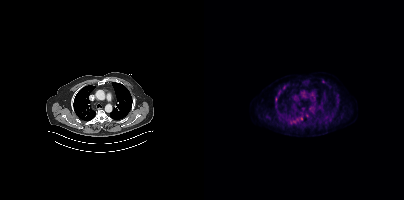
Left: CT. Right: PSMA PET, same axial level, 18F-PSMA tracer. Acquired on Siemens Biograph mCT Flow 20. Slice position z = -992 mm. PET matrix 200×200, 4.1 mm in-plane voxel size. Coordinates are pixels of the whole 404×200 image, on the PET (right) panel. (showing 4 of 5 foci) Small PSMA-avid foci (2 to 4 PET voxels across) near (center x, center y): (300, 118) | (276, 98) | (306, 115) | (294, 121).